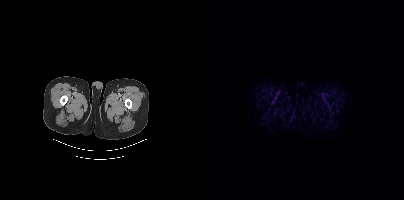
Left: CT. Right: PSMA PET, same axial level, 18F-PSMA tracer. No PSMA-avid tumor lesions on this slice.